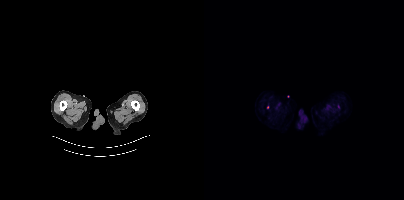
Coordinates are pixels of the whole 404×200 image, on the PET (right) panel. Small PSMA-avid focus (2 to 4 PET voxels across) near (center x, center y): (267, 107). Left: CT. Right: PSMA PET, same axial level, 18F tracer. Slice position z = -978 mm. PET matrix 200×200, 4.1 mm in-plane voxel size.